Paired axial CT (left) and PSMA PET (right), [18F]PSMA-1007 tracer.
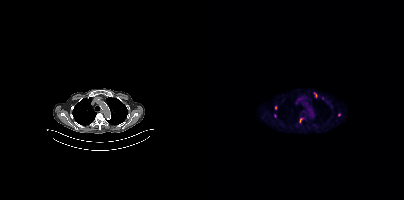
Coordinates are pixels of the whole 404×200 image, on the PET (right) panel. PSMA-avid tumor lesion bounding boxes (partial; 1 more focus not listed):
| # | x0 | y0 | x1 | y1 |
|---|---|---|---|---|
| 1 | 313 | 92 | 317 | 97 |
| 2 | 299 | 118 | 302 | 123 |
Small PSMA-avid foci (2 to 4 PET voxels across) near (center x, center y): (339, 114); (275, 107); (322, 97).